- Left: CT. Right: PSMA PET, same axial level, [18F]PSMA-1007 tracer
- acquired on Siemens Biograph mCT Flow 20
- PET matrix 200×200, 4.1 mm in-plane voxel size
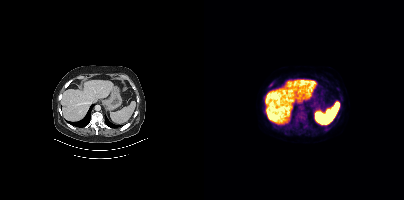
Findings: Coordinates are pixels of the whole 404×200 image, on the PET (right) panel. (showing 5 of 6 foci) PSMA-avid tumor lesion bounding box (x0,y0,x1,y1): [293,111,307,127]. Small PSMA-avid foci (2 to 4 PET voxels across) near (center x, center y): (340, 97) (338, 88) (270, 86) (324, 130).